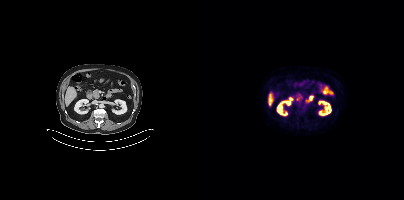
No PSMA-avid tumor lesions on this slice. Left: CT. Right: PSMA PET, same axial level, [18F]PSMA-1007 tracer. Slice 183 of 389. PET matrix 200×200, 4.1 mm in-plane voxel size.